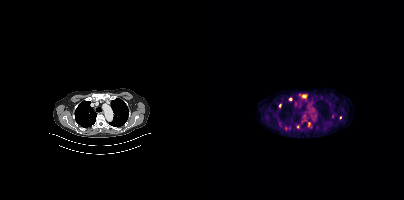
Coordinates are pixels of the whole 404×200 image, on the PET (right) panel. (showing 5 of 7 foci) PSMA-avid tumor lesion bounding box (x0, y0)-(x1, y1): (302, 95)-(306, 97). Small PSMA-avid foci (2 to 4 PET voxels across) near (center x, center y): (290, 99); (279, 105); (340, 117); (297, 126).